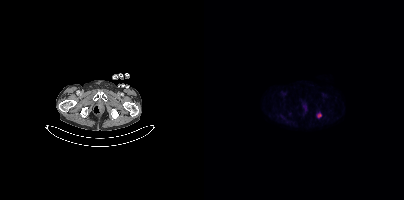
Coordinates are pixels of the whole 404×200 image, on the PET (right) panel. Small PSMA-avid focus (2 to 4 PET voxels across) near (center x, center y): (319, 115).
modality: PSMA PET/CT | tracer: [18F]PSMA-1007 | view: axial | PET matrix: 200×200